The face region was removed for patient privacy by blanking a rectangle over the head. Paired axial CT (left) and PSMA PET (right), [68Ga]Ga-PSMA-11 tracer.
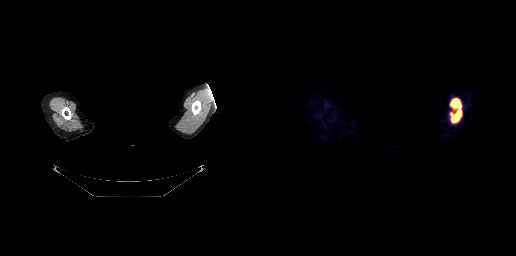
Coordinates are pixels of the whole 516×256 image, on the PET (right) panel. PSMA-avid tumor lesion bounding boxes:
| # | x0 | y0 | x1 | y1 |
|---|---|---|---|---|
| 1 | 450 | 98 | 462 | 123 |